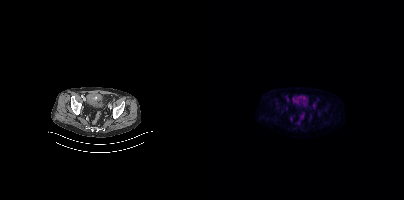
{"image_size":[404,200],"boxes_on":"pet_panel","coord_format":"x0,y0,x1,y1","psma_avid_lesions":false,"modality":"PSMA PET/CT","view":"axial","tracer":"18F-PSMA"}